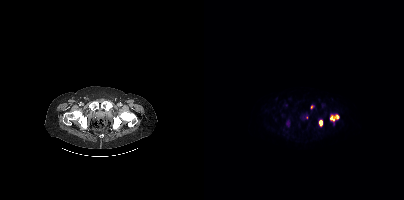
{"image_size":[404,200],"boxes_on":"pet_panel","coord_format":"x0,y0,x1,y1","partial":true,"lesion_bboxes":[[330,114,339,121],[319,120,322,126]],"small_foci_centers":[[311,107]],"modality":"PSMA PET/CT","view":"axial","tracer":"[18F]PSMA-1007"}